modality: PSMA PET/CT | tracer: [18F]PSMA-1007 | view: axial | PET matrix: 200×200
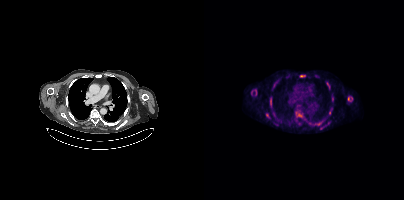
Coordinates are pixels of the whole 404×200 image, on the PET (right) panel. (showing 7 of 10 foci) PSMA-avid tumor lesion bounding boxes (x1, y1, x2, y2): x1=270 y1=97 x2=272 y2=107 | x1=266 y1=113 x2=269 y2=117 | x1=348 y1=97 x2=351 y2=101 | x1=300 y1=75 x2=304 y2=76. Small PSMA-avid foci (2 to 4 PET voxels across) near (center x, center y): (299, 115) | (329, 113) | (321, 121).